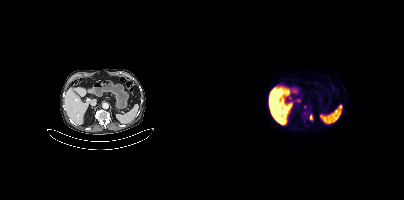
Left: CT. Right: PSMA PET, same axial level, 18F tracer. Slice 217 of 403. Coordinates are pixels of the whole 404×200 image, on the PET (right) panel. PSMA-avid tumor lesion bounding boxes (x0,y0,x1,y1): [303,111,309,115], [309,114,312,120]. Small PSMA-avid focus (2 to 4 PET voxels across) near (center x, center y): (305, 106).